Technique: Paired axial CT (left) and PSMA PET (right), [18F]PSMA-1007 tracer. acquired on GE Discovery 690. slice 143 of 263.
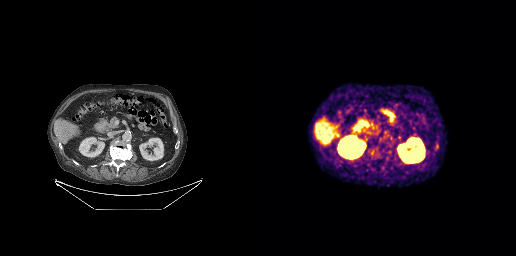
Findings: No tumor lesions annotated on this slice.